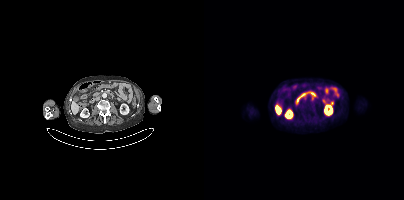
No PSMA-avid tumor lesions on this slice.